- Left: CT. Right: PSMA PET, same axial level, 18F-PSMA tracer
- acquired on Siemens Biograph mCT Flow 20
- slice position z = -683 mm
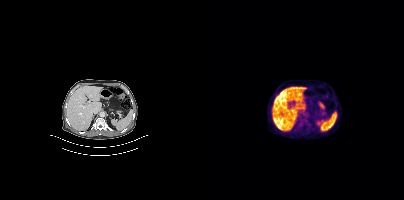
Findings: Negative for PSMA-avid disease on this slice.